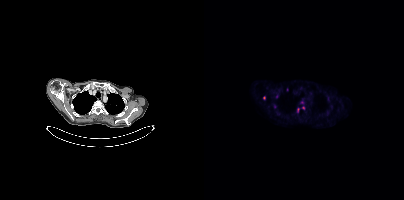
{"modality":"PSMA PET/CT","view":"axial","tracer":"[18F]PSMA-1007","image_size":[404,200],"boxes_on":"pet_panel","coord_format":"x0,y0,x1,y1","lesion_bboxes":[[297,108,299,112],[276,94,278,98]],"small_foci_centers":[[264,97],[275,106],[328,97],[303,108],[287,89],[301,102]]}